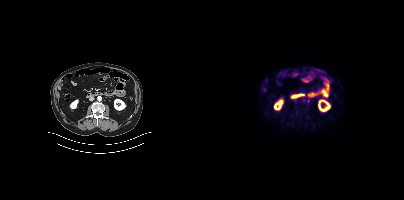
- Paired axial CT (left) and PSMA PET (right), 18F tracer
- acquired on Siemens Biograph mCT Flow 20
- slice position z = -784 mm
Findings: Negative for PSMA-avid disease on this slice.